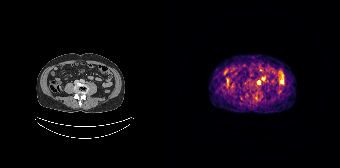
Technique: Left: CT. Right: PSMA PET, same axial level, 68Ga tracer. acquired on Siemens Biograph 64-4R TruePoint. slice 62 of 165. PET matrix 168×168, 4.1 mm in-plane voxel size.
Findings: Coordinates are pixels of the whole 340×168 image, on the PET (right) panel. Small PSMA-avid focus (2 to 4 PET voxels across) near (center x, center y): (259, 82).